Technique: Left: CT. Right: PSMA PET, same axial level, 18F tracer. PET matrix 256×256, 2.7 mm in-plane voxel size.
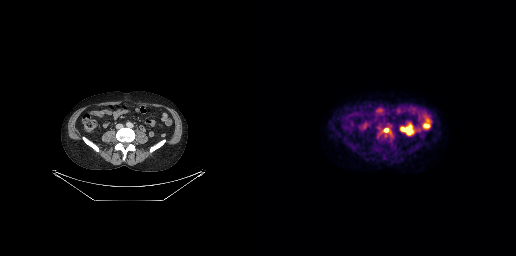
Findings: Coordinates are pixels of the whole 516×256 image, on the PET (right) panel. PSMA-avid tumor lesion bounding box (x0,y0,x1,y1): [384,128,388,132].